Technique: Two-panel axial: CT | PSMA PET, [18F]PSMA-1007 tracer. acquired on Siemens Biograph mCT Flow 20. slice 110 of 423.
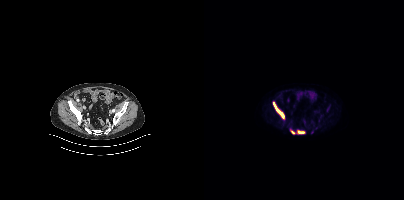
Findings: Coordinates are pixels of the whole 404×200 image, on the PET (right) panel. PSMA-avid tumor lesion bounding boxes (x1, y1, x2, y2): x1=273 y1=102 x2=284 y2=118 / x1=298 y1=131 x2=304 y2=133. Small PSMA-avid focus (2 to 4 PET voxels across) near (center x, center y): (292, 132).